Technique: Two-panel axial: CT | PSMA PET, [18F]PSMA-1007 tracer.
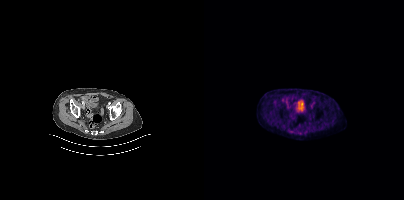
Findings: No PSMA-avid tumor lesions on this slice.